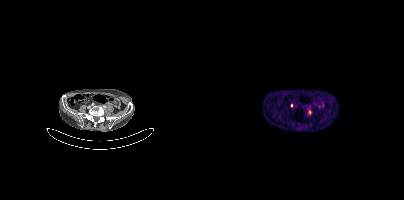
Coordinates are pixels of the whole 404×200 image, on the PET (right) panel. PSMA-avid tumor lesion bounding box (x1, y1, x2, y2): x1=308 y1=110 x2=311 y2=114.
modality: PSMA PET/CT | tracer: 68Ga-PSMA | view: axial